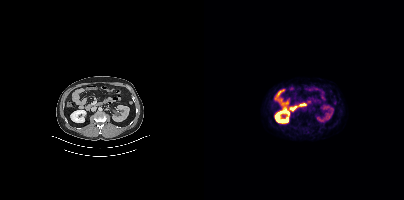
{"modality":"PSMA PET/CT","view":"axial","tracer":"18F","image_size":[404,200],"boxes_on":"pet_panel","coord_format":"x0,y0,x1,y1","psma_avid_lesions":false}